Technique: Left: CT. Right: PSMA PET, same axial level, 18F tracer. acquired on Siemens Biograph mCT Flow 20.
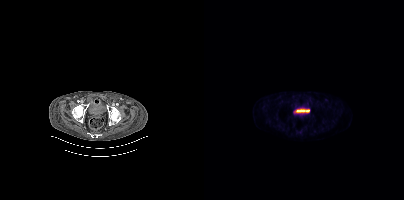
Findings: No PSMA-avid tumor lesions on this slice.